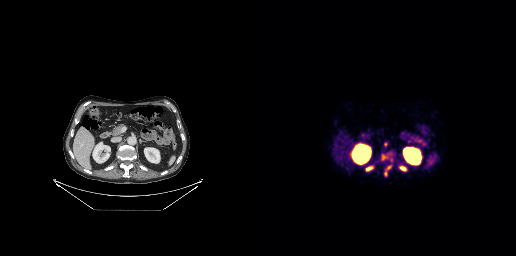
Coordinates are pixels of the whole 516×256 image, on the PET (right) panel. PSMA-avid tumor lesion bounding boxes (x0,y0,x1,y1): [365,166,373,171], [399,166,406,171], [384,171,387,176]. Small PSMA-avid foci (2 to 4 PET voxels across) near (center x, center y): (385, 144), (389, 167).
modality: PSMA PET/CT | tracer: 68Ga | view: axial | PET matrix: 256×256